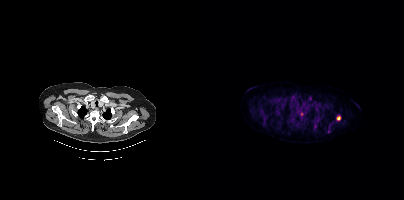
{"modality":"PSMA PET/CT","view":"axial","tracer":"[18F]PSMA-1007","image_size":[404,200],"boxes_on":"pet_panel","coord_format":"x0,y0,x1,y1","partial":true,"lesion_bboxes":[[336,116,340,120]],"small_foci_centers":[[301,113]]}